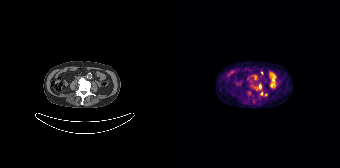
Two-panel axial: CT | PSMA PET, 68Ga-PSMA tracer. PET matrix 168×168, 4.1 mm in-plane voxel size.
Coordinates are pixels of the whole 340×168 image, on the PET (right) panel. PSMA-avid tumor lesion bounding boxes (partial; 1 more focus not listed):
| # | x0 | y0 | x1 | y1 |
|---|---|---|---|---|
| 1 | 261 | 92 | 267 | 96 |
| 2 | 256 | 84 | 261 | 89 |
Small PSMA-avid foci (2 to 4 PET voxels across) near (center x, center y): (261, 73); (253, 101).